Paired axial CT (left) and PSMA PET (right), [18F]PSMA-1007 tracer. Acquired on Siemens Biograph mCT Flow 20. Slice position z = -914 mm.
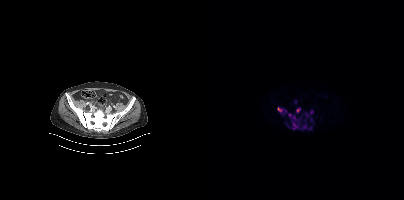
Coordinates are pixels of the whole 404×200 image, on the PET (right) panel. PSMA-avid tumor lesion bounding boxes (x0, y0)-(x1, y1): (288, 113)-(309, 129); (277, 107)-(285, 112); (296, 108)-(300, 113); (310, 117)-(313, 123); (310, 110)-(313, 114); (310, 126)-(312, 130). Small PSMA-avid foci (2 to 4 PET voxels across) near (center x, center y): (295, 101); (288, 126).